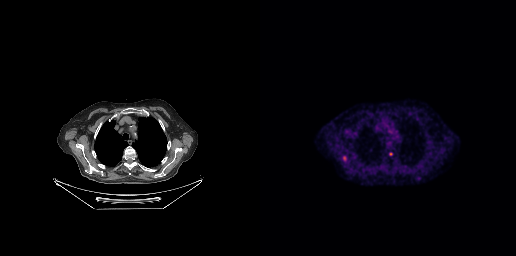
Findings: Coordinates are pixels of the whole 516×256 image, on the PET (right) panel. Small PSMA-avid focus (2 to 4 PET voxels across) near (center x, center y): (390, 153).
Technique: Left: CT. Right: PSMA PET, same axial level, 18F-PSMA tracer. PET matrix 256×256, 2.7 mm in-plane voxel size.